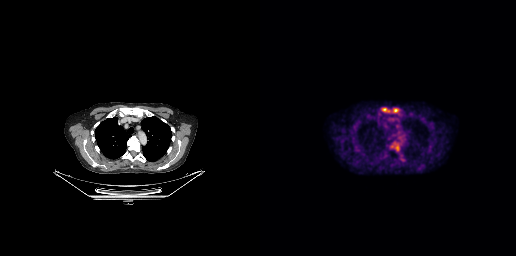
Coordinates are pixels of the whole 516×256 image, on the PET (right) panel. (showing 3 of 4 foci) PSMA-avid tumor lesion bounding boxes (x0,y0,x1,y1): [382,108,389,111]; [394,108,398,112]; [396,146,398,150].
modality: PSMA PET/CT | tracer: 18F-PSMA | view: axial